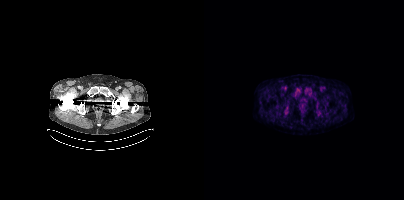
{"modality":"PSMA PET/CT","view":"axial","tracer":"18F-PSMA","image_size":[404,200],"boxes_on":"pet_panel","coord_format":"x0,y0,x1,y1","psma_avid_lesions":false}